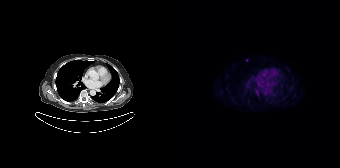
{"modality":"PSMA PET/CT","view":"axial","tracer":"18F","image_size":[340,168],"boxes_on":"pet_panel","coord_format":"x0,y0,x1,y1","partial":true,"lesion_bboxes":[]}